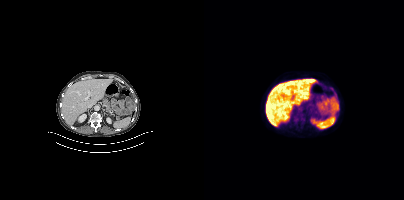
Findings: No PSMA-avid tumor lesions on this slice.
Technique: Two-panel axial: CT | PSMA PET, [18F]PSMA-1007 tracer. slice position z = -657 mm.